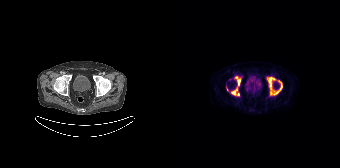
{"modality":"PSMA PET/CT","view":"axial","tracer":"[18F]PSMA-1007","image_size":[340,168],"boxes_on":"pet_panel","coord_format":"x0,y0,x1,y1","lesion_bboxes":[[267,77,282,95],[231,87,239,95],[235,76,240,85]],"small_foci_centers":[[228,89]]}